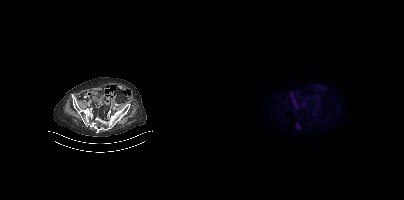
Two-panel axial: CT | PSMA PET, 18F tracer. Acquired on Siemens Biograph mCT Flow 20. Slice position z = -908 mm. Coordinates are pixels of the whole 404×200 image, on the PET (right) panel. Small PSMA-avid focus (2 to 4 PET voxels across) near (center x, center y): (297, 126).